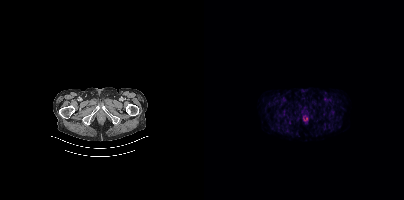
modality: PSMA PET/CT | tracer: 18F | view: axial | PET matrix: 200×200
No PSMA-avid tumor lesions on this slice.